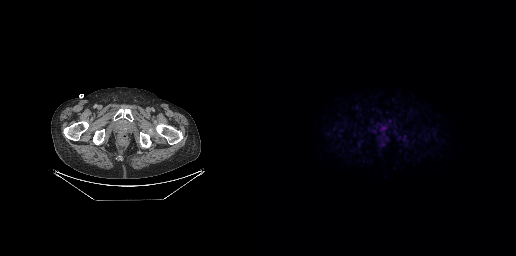
Technique: Left: CT. Right: PSMA PET, same axial level, [18F]PSMA-1007 tracer. acquired on GE Discovery 690. slice position z = -746 mm.
Findings: No tumor lesions annotated on this slice.